- Two-panel axial: CT | PSMA PET, 18F tracer
- acquired on Siemens Biograph mCT Flow 20
- slice position z = -154 mm
- PET matrix 200×200, 4.1 mm in-plane voxel size
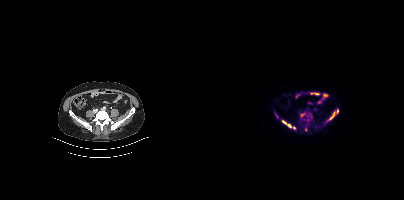
Findings: Coordinates are pixels of the whole 404×200 image, on the PET (right) panel. PSMA-avid tumor lesion bounding boxes (x0, y0)-(x1, y1): (329, 109)-(338, 119) | (282, 120)-(291, 127). Small PSMA-avid foci (2 to 4 PET voxels across) near (center x, center y): (305, 129) | (294, 127).